modality: PSMA PET/CT | tracer: [18F]PSMA-1007 | view: axial
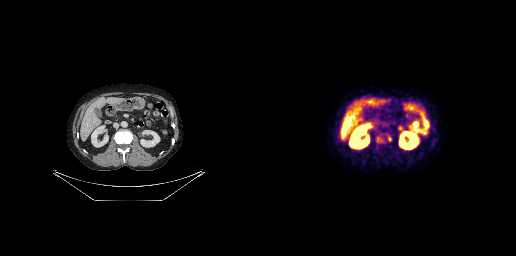
Coordinates are pixels of the whole 516×256 image, on the PET (right) panel. PSMA-avid tumor lesion bounding box (x0, y0)-(x1, y1): (377, 137)-(379, 141). Small PSMA-avid focus (2 to 4 PET voxels across) near (center x, center y): (389, 138).